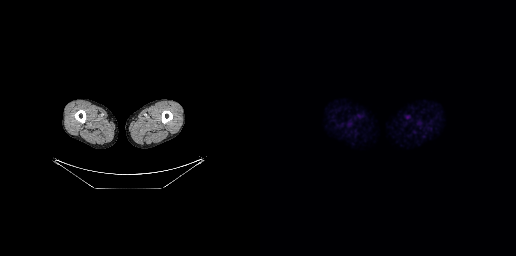
Two-panel axial: CT | PSMA PET, 18F tracer. Slice position z = -825 mm. No tumor lesions annotated on this slice.